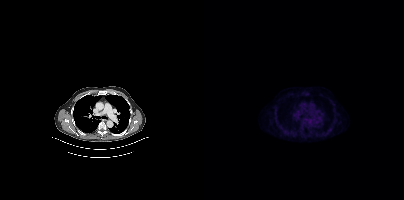
Paired axial CT (left) and PSMA PET (right), 18F-PSMA tracer. Acquired on Siemens Biograph mCT Flow 20. Slice position z = -1052 mm. This slice has no annotated PSMA-avid lesion.